- Two-panel axial: CT | PSMA PET, [68Ga]Ga-PSMA-11 tracer
- acquired on Siemens Biograph mCT Flow 20
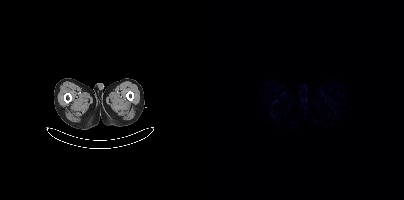
Findings: This slice has no annotated PSMA-avid lesion.